modality: PSMA PET/CT | tracer: 68Ga | view: axial
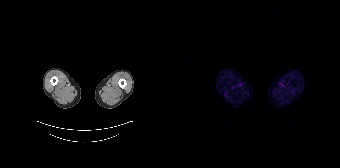
No PSMA-avid tumor lesions on this slice.